- Paired axial CT (left) and PSMA PET (right), 18F-PSMA tracer
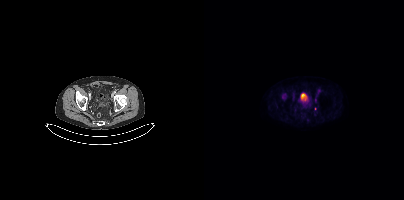
Findings: This slice has no annotated PSMA-avid lesion.